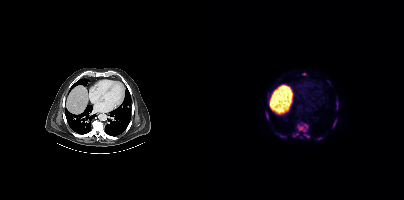
Coordinates are pixels of the whole 404×200 image, on the PET (right) panel. (showing 8 of 9 foci) PSMA-avid tumor lesion bounding boxes (x0, y0)-(x1, y1): (297, 122)-(309, 138); (333, 119)-(336, 127); (293, 133)-(298, 137); (266, 112)-(268, 119); (336, 100)-(338, 104). Small PSMA-avid foci (2 to 4 PET voxels across) near (center x, center y): (276, 133); (304, 74); (301, 136). Left: CT. Right: PSMA PET, same axial level, 18F tracer. Acquired on Siemens Biograph mCT Flow 20.